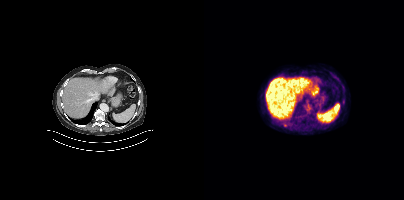
Technique: Paired axial CT (left) and PSMA PET (right), 18F-PSMA tracer. slice 249 of 429.
Findings: No PSMA-avid tumor lesions on this slice.